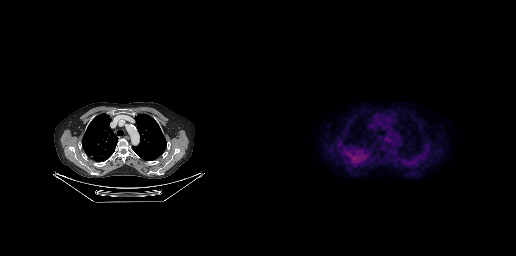
No PSMA-avid tumor lesions on this slice.